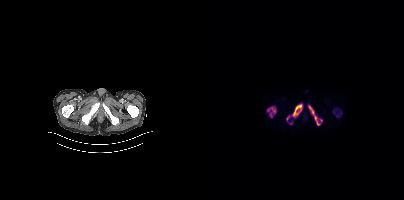
Findings: Coordinates are pixels of the whole 404×200 image, on the PET (right) panel. (showing 4 of 5 foci) PSMA-avid tumor lesion bounding boxes (x1, y1, x2, y2): x1=292 y1=104 x2=302 y2=116 / x1=267 y1=106 x2=276 y2=117 / x1=308 y1=105 x2=319 y2=125. Small PSMA-avid focus (2 to 4 PET voxels across) near (center x, center y): (288, 117).
Technique: Left: CT. Right: PSMA PET, same axial level, 18F tracer. slice 41 of 387.